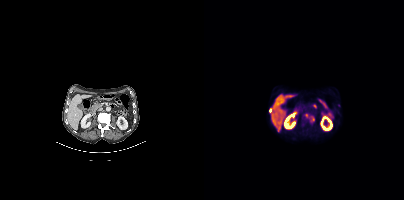
modality: PSMA PET/CT | tracer: 18F-PSMA | view: axial
Coordinates are pixels of the whole 404×200 image, on the PET (right) panel. PSMA-avid tumor lesion bounding box (x0,y0,x1,y1): [305,114,308,118]. Small PSMA-avid foci (2 to 4 PET voxels across) near (center x, center y): (312, 118), (269, 110), (338, 105), (278, 130).